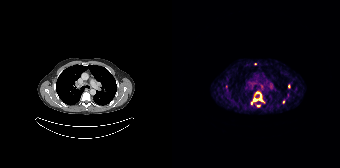
Coordinates are pixels of the whole 340×168 image, on the PET (right) panel. PSMA-avid tumor lesion bounding box (x0,y0,x1,y1): [251,91,264,104]. Small PSMA-avid foci (2 to 4 PET voxels across) near (center x, center y): (258, 105); (288, 86); (283, 101); (226, 86).